Paired axial CT (left) and PSMA PET (right), 18F-PSMA tracer. Acquired on Siemens Biograph mCT Flow 20. PET matrix 200×200, 4.1 mm in-plane voxel size.
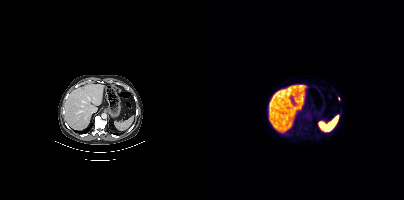
Coordinates are pixels of the whole 404×200 image, on the PET (right) panel. Small PSMA-avid focus (2 to 4 PET voxels across) near (center x, center y): (338, 98).